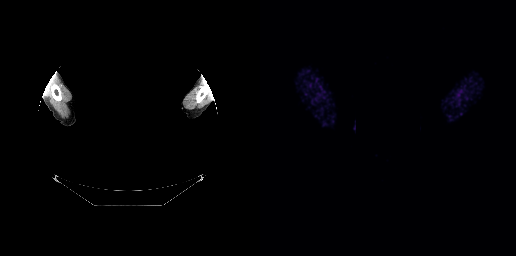
Technique: Two-panel axial: CT | PSMA PET, 18F-PSMA tracer.
Note: The head region is masked for de-identification.
Findings: This slice has no annotated PSMA-avid lesion.